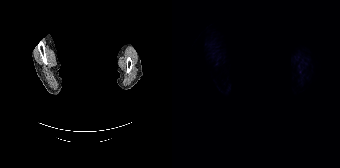
Privacy masking over the head, with the pixels inside a rectangle set to black.
Negative for PSMA-avid disease on this slice.